Left: CT. Right: PSMA PET, same axial level, 18F-PSMA tracer. Acquired on GE Discovery 690. PET matrix 256×256, 2.7 mm in-plane voxel size.
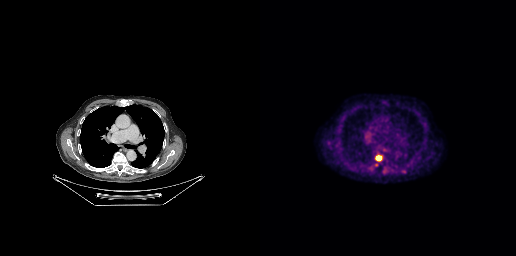
Coordinates are pixels of the whole 516×256 image, on the PET (right) panel. PSMA-avid tumor lesion bounding boxes:
| # | x0 | y0 | x1 | y1 |
|---|---|---|---|---|
| 1 | 376 | 156 | 381 | 162 |
| 2 | 400 | 169 | 406 | 173 |
| 3 | 374 | 163 | 378 | 166 |